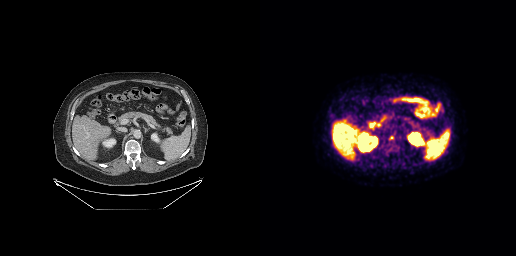
Coordinates are pixels of the whole 516×256 image, on the PET (right) panel. PSMA-avid tumor lesion bounding box (x0,y0,x1,y1): [389,135,394,140]. Left: CT. Right: PSMA PET, same axial level, 18F tracer.